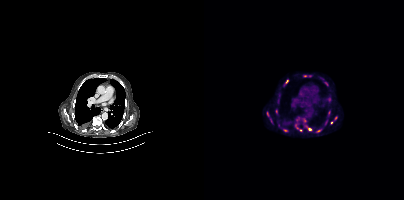
modality: PSMA PET/CT | tracer: [18F]PSMA-1007 | view: axial
Coordinates are pixels of the whole 404×200 image, on the PET (right) panel. (showing 13 of 15 foci) PSMA-avid tumor lesion bounding boxes (x0, y0)-(x1, y1): (266, 111)-(272, 122); (295, 124)-(302, 131); (330, 116)-(337, 124); (305, 125)-(311, 130); (303, 118)-(306, 122); (284, 79)-(288, 85); (283, 129)-(287, 131); (325, 120)-(327, 124). Small PSMA-avid foci (2 to 4 PET voxels across) near (center x, center y): (297, 119); (329, 112); (318, 131); (305, 75); (326, 83).